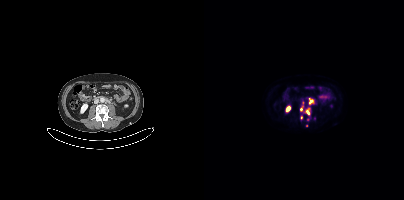
Findings: Coordinates are pixels of the whole 404×200 image, on the PET (right) panel. PSMA-avid tumor lesion bounding boxes (x0,y0,x1,y1): [300,102,303,110]; [309,98,313,103]; [306,110,309,114]. Small PSMA-avid foci (2 to 4 PET voxels across) near (center x, center y): (301, 117); (307, 119); (306, 125).
Technique: Left: CT. Right: PSMA PET, same axial level, 18F-PSMA tracer. acquired on Siemens Biograph mCT Flow 20. slice 166 of 407. PET matrix 200×200, 4.1 mm in-plane voxel size.